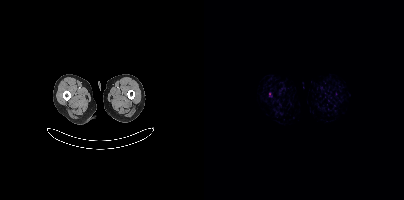
{"modality":"PSMA PET/CT","view":"axial","tracer":"18F","image_size":[404,200],"boxes_on":"pet_panel","coord_format":"x0,y0,x1,y1","lesion_bboxes":[],"small_foci_centers":[[269,93]]}